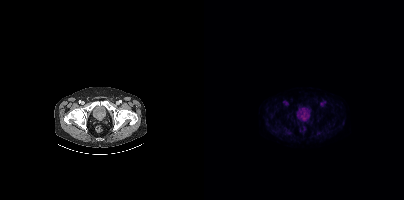
{"modality":"PSMA PET/CT","view":"axial","tracer":"18F-PSMA","image_size":[404,200],"boxes_on":"pet_panel","coord_format":"x0,y0,x1,y1","psma_avid_lesions":false}